Paired axial CT (left) and PSMA PET (right), [18F]PSMA-1007 tracer. PET matrix 200×200, 4.1 mm in-plane voxel size.
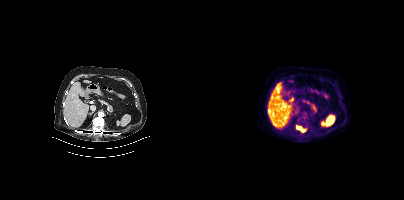
Coordinates are pixels of the whole 404×200 image, on the PET (right) panel. PSMA-avid tumor lesion bounding box (x0,y0,x1,y1): [297,126,305,131].